modality: PSMA PET/CT | tracer: [18F]PSMA-1007 | view: axial
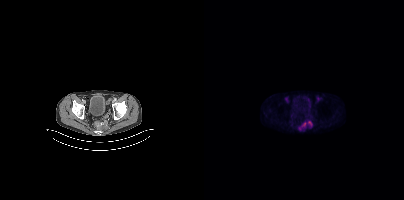
Coordinates are pixels of the whole 404×200 image, on the PET (right) panel. PSMA-avid tumor lesion bounding boxes (x1, y1, x2, y2): x1=308 y1=121 x2=311 y2=125 / x1=302 y1=122 x2=305 y2=126. Small PSMA-avid focus (2 to 4 PET voxels across) near (center x, center y): (299, 128).